A rectangular block over the head has been blanked out for de-identification. Left: CT. Right: PSMA PET, same axial level, 18F tracer. Acquired on Siemens Biograph mCT Flow 20. Slice 366 of 395. PET matrix 200×200, 4.1 mm in-plane voxel size.
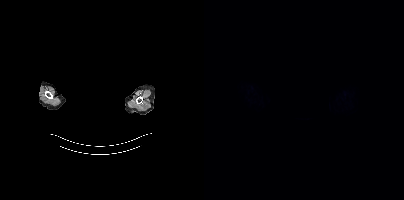
No PSMA-avid tumor lesions on this slice.